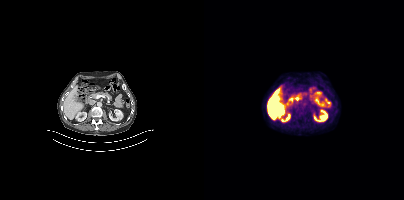
{"modality":"PSMA PET/CT","view":"axial","tracer":"[18F]PSMA-1007","image_size":[404,200],"boxes_on":"pet_panel","coord_format":"x0,y0,x1,y1","psma_avid_lesions":false}